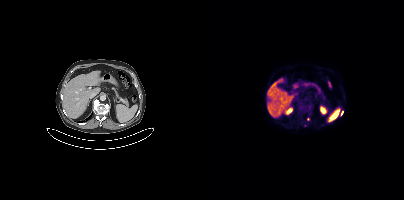
{"modality":"PSMA PET/CT","view":"axial","tracer":"[18F]PSMA-1007","image_size":[404,200],"boxes_on":"pet_panel","coord_format":"x0,y0,x1,y1","lesion_bboxes":[],"small_foci_centers":[[342,113],[308,119]]}